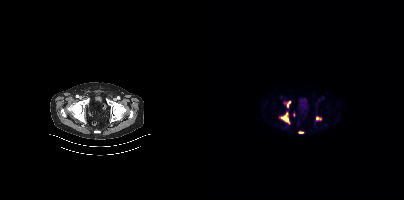
Findings: Coordinates are pixels of the whole 404×200 image, on the PET (right) panel. PSMA-avid tumor lesion bounding boxes (x0, y0)-(x1, y1): (281, 112)-(289, 123) | (316, 117)-(321, 120) | (287, 101)-(290, 106) | (299, 131)-(303, 133). Small PSMA-avid focus (2 to 4 PET voxels across) near (center x, center y): (293, 114).
Technique: Paired axial CT (left) and PSMA PET (right), 18F-PSMA tracer. acquired on Siemens Biograph mCT Flow 20. slice 80 of 423.